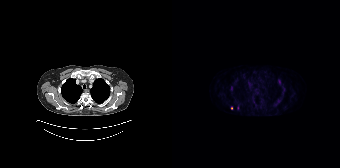
Coordinates are pixels of the whole 340×168 image, on the PET (right) panel. (showing 1 of 2 foci) Small PSMA-avid focus (2 to 4 PET voxels across) near (center x, center y): (231, 107).